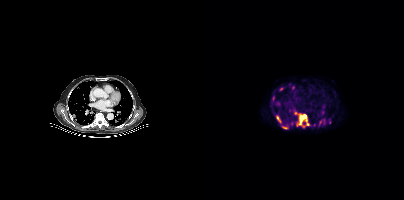
Technique: Paired axial CT (left) and PSMA PET (right), 18F-PSMA tracer. acquired on Siemens Biograph mCT Flow 20. PET matrix 200×200, 4.1 mm in-plane voxel size.
Findings: Coordinates are pixels of the whole 404×200 image, on the PET (right) panel. (showing 9 of 11 foci) PSMA-avid tumor lesion bounding boxes (x0,y0,x1,y1): [294,111,309,127] [276,115,280,122] [272,96,275,101] [282,126,288,129] [279,87,283,90]. Small PSMA-avid foci (2 to 4 PET voxels across) near (center x, center y): (320, 122) (293, 87) (322, 112) (278, 103).